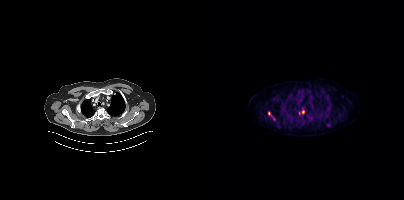
Findings: Coordinates are pixels of the whole 404×200 image, on the PET (right) panel. (showing 4 of 5 foci) Small PSMA-avid foci (2 to 4 PET voxels across) near (center x, center y): (328, 124) / (303, 111) / (269, 113) / (299, 113).
Technique: Two-panel axial: CT | PSMA PET, [18F]PSMA-1007 tracer.